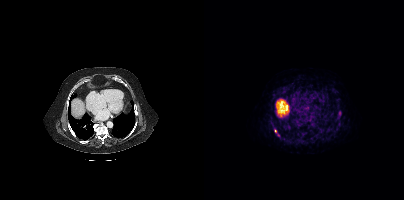
Coordinates are pixels of the whole 404×200 image, on the PET (right) panel. (showing 1 of 2 foci) Small PSMA-avid focus (2 to 4 PET voxels across) near (center x, center y): (275, 131). Paired axial CT (left) and PSMA PET (right), 68Ga-PSMA tracer.